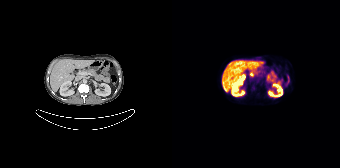
This slice has no annotated PSMA-avid lesion.